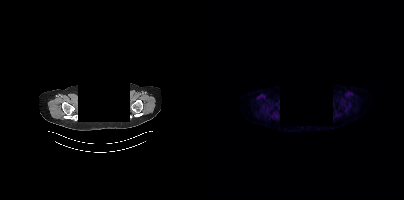
No tumor lesions annotated on this slice. The head region is masked for de-identification. Paired axial CT (left) and PSMA PET (right), 18F tracer. PET matrix 200×200, 4.1 mm in-plane voxel size.